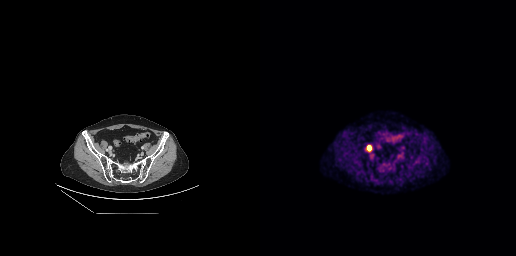
Coordinates are pixels of the whole 516×256 image, on the PET (right) panel. PSMA-avid tumor lesion bounding box (x0,y0,x1,y1): [367,145,371,151].